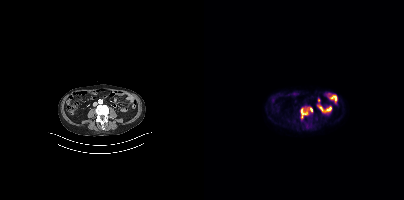
Left: CT. Right: PSMA PET, same axial level, 18F-PSMA tracer.
Coordinates are pixels of the whole 404×200 image, on the PET (right) panel. PSMA-avid tumor lesion bounding boxes:
| # | x0 | y0 | x1 | y1 |
|---|---|---|---|---|
| 1 | 300 | 106 | 312 | 118 |